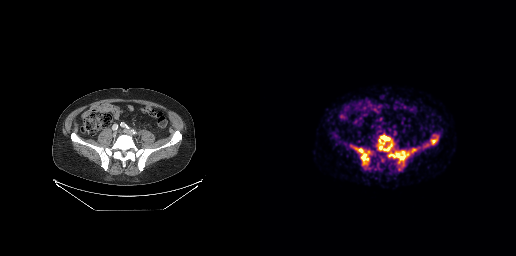
Coordinates are pixels of the whole 516×256 image, on the PET (right) panel. PSMA-avid tumor lesion bounding boxes (x0,y0,x1,y1): [379,135,392,151] [388,150,409,162] [357,148,368,163]. Small PSMA-avid foci (2 to 4 PET voxels across) near (center x, center y): (413, 150) (368, 151).